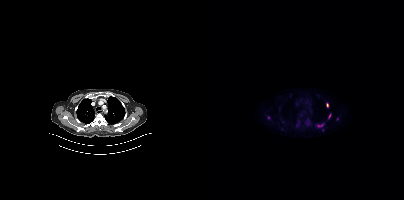
Findings: Coordinates are pixels of the whole 404×200 image, on the PET (right) panel. (showing 3 of 4 foci) PSMA-avid tumor lesion bounding box (x0, y0)-(x1, y1): (318, 124)-(322, 126). Small PSMA-avid foci (2 to 4 PET voxels across) near (center x, center y): (327, 104); (329, 116).
Technique: Two-panel axial: CT | PSMA PET, 18F-PSMA tracer. acquired on Siemens Biograph mCT Flow 20. PET matrix 200×200, 4.1 mm in-plane voxel size.